Technique: Paired axial CT (left) and PSMA PET (right), 18F-PSMA tracer. slice 276 of 403.
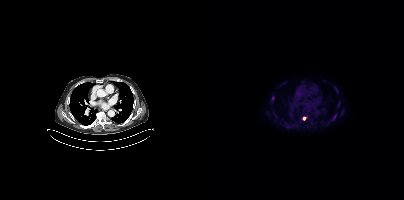
Findings: Coordinates are pixels of the whole 404×200 image, on the PET (right) panel. (showing 4 of 6 foci) PSMA-avid tumor lesion bounding box (x0, y0)-(x1, y1): (333, 115)-(336, 119). Small PSMA-avid foci (2 to 4 PET voxels across) near (center x, center y): (335, 87); (273, 98); (285, 126).